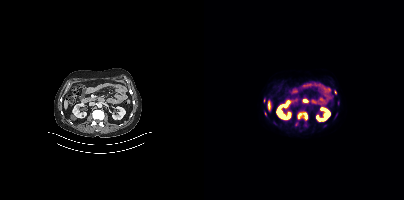
Findings: Coordinates are pixels of the whole 404×200 image, on the PET (right) panel. PSMA-avid tumor lesion bounding box (x0, y0)-(x1, y1): (298, 112)-(307, 119). Small PSMA-avid foci (2 to 4 PET voxels across) near (center x, center y): (264, 100); (335, 92); (265, 113).
- Left: CT. Right: PSMA PET, same axial level, [18F]PSMA-1007 tracer
- acquired on Siemens Biograph mCT Flow 20
- slice 195 of 429
- PET matrix 200×200, 4.1 mm in-plane voxel size